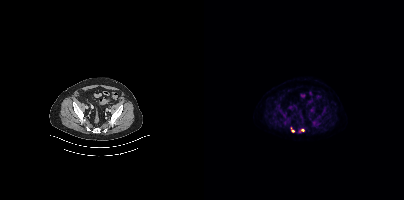
{"modality":"PSMA PET/CT","view":"axial","tracer":"[18F]PSMA-1007","image_size":[404,200],"boxes_on":"pet_panel","coord_format":"x0,y0,x1,y1","partial":true,"lesion_bboxes":[],"small_foci_centers":[[293,131],[302,129]]}